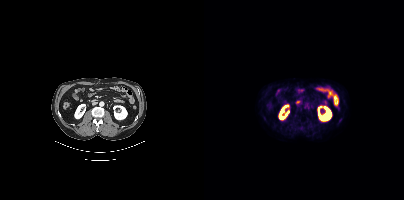
No PSMA-avid tumor lesions on this slice.